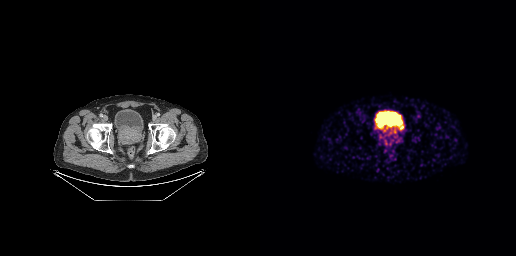
Negative for PSMA-avid disease on this slice.